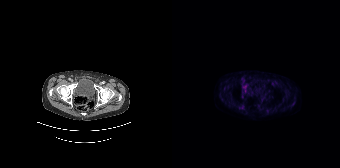
No tumor lesions annotated on this slice. Two-panel axial: CT | PSMA PET, 18F-PSMA tracer.